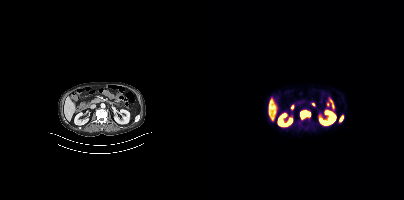
modality: PSMA PET/CT | tracer: 18F | view: axial
Coordinates are pixels of the whole 404×200 image, on the PET (right) panel. PSMA-avid tumor lesion bounding boxes (x0, y0)-(x1, y1): (300, 111)-(310, 118); (339, 115)-(343, 121).